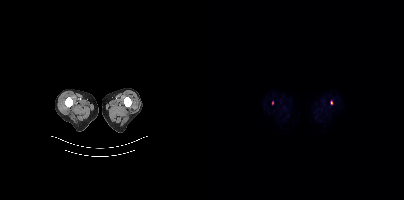
Coordinates are pixels of the whole 404×200 image, on the PET (right) panel. Small PSMA-avid foci (2 to 4 PET voxels across) near (center x, center y): (331, 102), (272, 102).